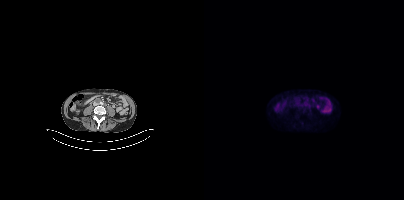
Negative for PSMA-avid disease on this slice.
modality: PSMA PET/CT | tracer: 18F | view: axial